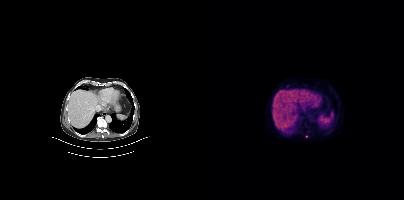
{"modality":"PSMA PET/CT","view":"axial","tracer":"[18F]PSMA-1007","image_size":[404,200],"boxes_on":"pet_panel","coord_format":"x0,y0,x1,y1","partial":true,"lesion_bboxes":[]}